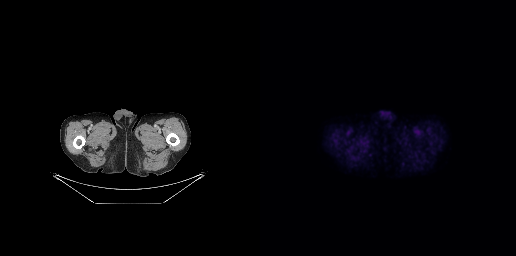
{"modality":"PSMA PET/CT","view":"axial","tracer":"18F-PSMA","image_size":[516,256],"boxes_on":"pet_panel","coord_format":"x0,y0,x1,y1","psma_avid_lesions":false}